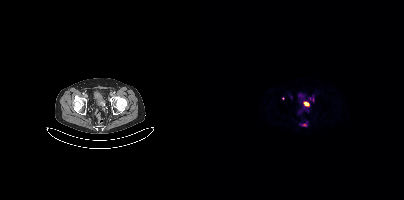
Technique: Two-panel axial: CT | PSMA PET, 68Ga-PSMA tracer.
Findings: Coordinates are pixels of the whole 404×200 image, on the PET (right) panel. (showing 3 of 4 foci) PSMA-avid tumor lesion bounding box (x0, y0)-(x1, y1): (300, 122)-(307, 126). Small PSMA-avid foci (2 to 4 PET voxels across) near (center x, center y): (306, 104); (282, 98).